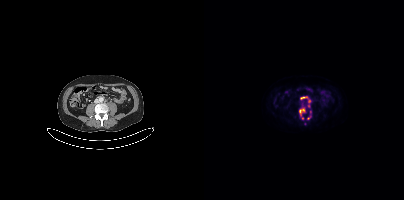
modality: PSMA PET/CT | tracer: 18F-PSMA | view: axial | PET matrix: 200×200
Coordinates are pixels of the whole 404×200 image, on the PET (right) panel. PSMA-avid tumor lesion bounding boxes (x0,y0,x1,y1): [300,97,310,102]; [299,109,304,112]. Small PSMA-avid foci (2 to 4 PET voxels across) near (center x, center y): (308, 118); (308, 106); (302, 118); (310, 111).